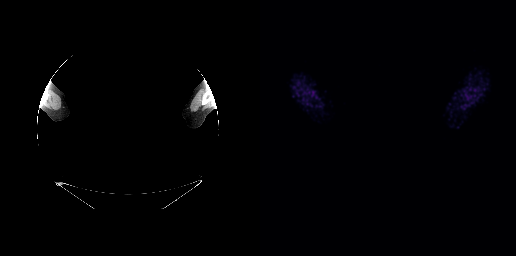
No PSMA-avid tumor lesions on this slice.
de-identification: privacy mask over head | modality: PSMA PET/CT | tracer: 18F-PSMA | view: axial